Privacy masking over the head, with the pixels inside a rectangle set to black.
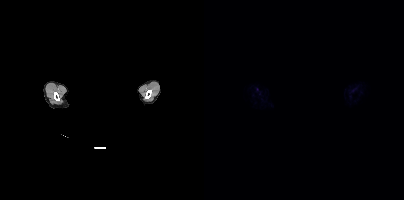
Negative for PSMA-avid disease on this slice.